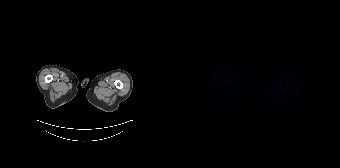
No tumor lesions annotated on this slice. Left: CT. Right: PSMA PET, same axial level, 18F-PSMA tracer. PET matrix 168×168, 4.1 mm in-plane voxel size.